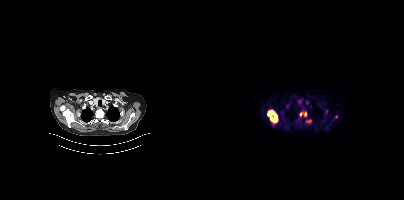
modality: PSMA PET/CT | tracer: 18F-PSMA | view: axial | PET matrix: 200×200
Coordinates are pixels of the whole 404×200 image, on the PET (right) panel. (showing 5 of 6 foci) PSMA-avid tumor lesion bounding boxes (x0,y0,x1,y1): [267,110,277,122], [299,111,306,116], [306,119,311,123]. Small PSMA-avid foci (2 to 4 PET voxels across) near (center x, center y): (336, 116), (326, 111).